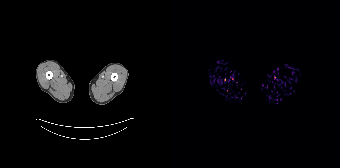
{"image_size":[340,168],"boxes_on":"pet_panel","coord_format":"x0,y0,x1,y1","psma_avid_lesions":false,"modality":"PSMA PET/CT","view":"axial","tracer":"18F"}